- Paired axial CT (left) and PSMA PET (right), 18F-PSMA tracer
- acquired on Siemens Biograph mCT Flow 20
- slice 307 of 405
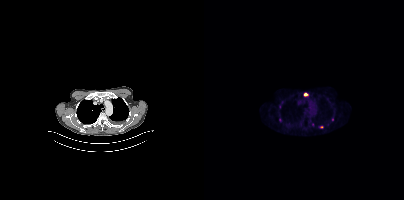
Findings: Coordinates are pixels of the whole 404×200 image, on the PET (right) panel. (showing 4 of 6 foci) PSMA-avid tumor lesion bounding box (x1, y1, x2, y2): x1=304 y1=93 x2=308 y2=95. Small PSMA-avid foci (2 to 4 PET voxels across) near (center x, center y): (312, 124) | (279, 106) | (332, 119).